Two-panel axial: CT | PSMA PET, 18F-PSMA tracer. Acquired on Siemens Biograph mCT Flow 20. PET matrix 200×200, 4.1 mm in-plane voxel size.
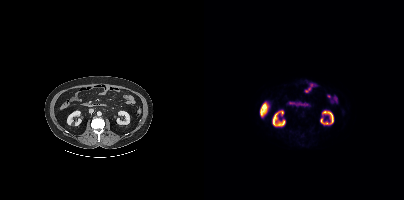
No PSMA-avid tumor lesions on this slice.